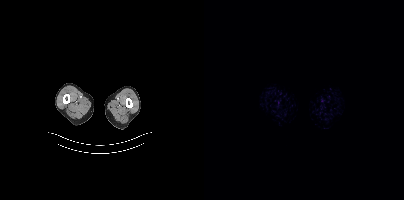
Technique: Paired axial CT (left) and PSMA PET (right), [18F]PSMA-1007 tracer. acquired on Siemens Biograph mCT Flow 20. slice 2 of 421.
Findings: No PSMA-avid tumor lesions on this slice.